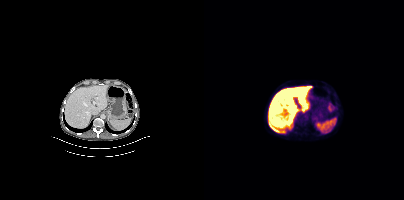
No PSMA-avid tumor lesions on this slice. Left: CT. Right: PSMA PET, same axial level, 18F tracer. PET matrix 200×200, 4.1 mm in-plane voxel size.